Technique: Left: CT. Right: PSMA PET, same axial level, [18F]PSMA-1007 tracer. acquired on Siemens Biograph mCT Flow 20.
Note: An anonymization step blacked out a rectangle over the head in this scan.
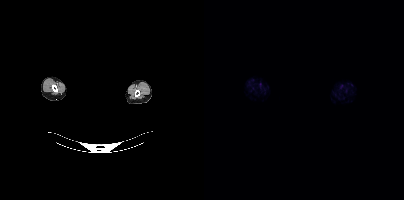
Findings: This slice has no annotated PSMA-avid lesion.